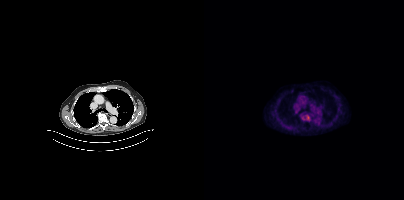
Coordinates are pixels of the whole 404×200 image, on the PET (right) panel. (showing 1 of 2 foci) PSMA-avid tumor lesion bounding box (x0, y0)-(x1, y1): (307, 115)-(309, 119).